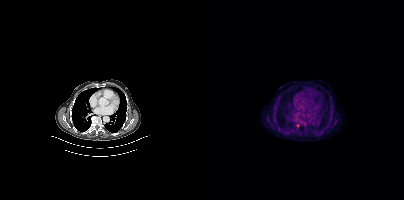
{"modality":"PSMA PET/CT","view":"axial","tracer":"[18F]PSMA-1007","image_size":[404,200],"boxes_on":"pet_panel","coord_format":"x0,y0,x1,y1","lesion_bboxes":[],"small_foci_centers":[[297,125]]}